Technique: Two-panel axial: CT | PSMA PET, 18F-PSMA tracer. slice 294 of 452. PET matrix 200×200, 4.1 mm in-plane voxel size.
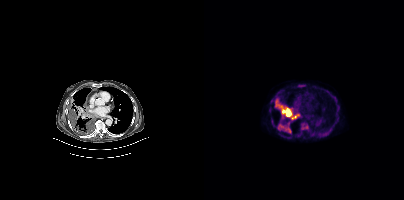
Findings: Coordinates are pixels of the whole 404×200 image, on the PET (right) panel. (showing 4 of 5 foci) PSMA-avid tumor lesion bounding boxes (x0, y0)-(x1, y1): (275, 99)-(298, 119); (279, 122)-(291, 132); (301, 122)-(309, 129). Small PSMA-avid focus (2 to 4 PET voxels across) near (center x, center y): (302, 86).